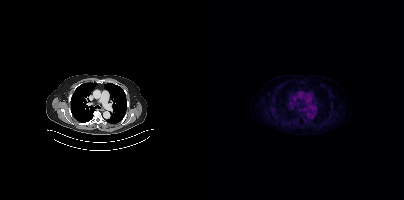
Negative for PSMA-avid disease on this slice. Paired axial CT (left) and PSMA PET (right), 18F-PSMA tracer. Acquired on Siemens Biograph mCT Flow 20. Slice 283 of 389. PET matrix 200×200, 4.1 mm in-plane voxel size.